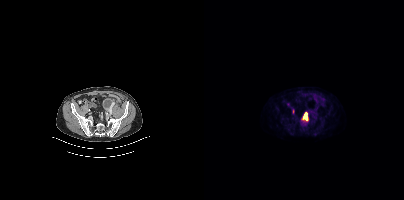
{"modality":"PSMA PET/CT","view":"axial","tracer":"[18F]PSMA-1007","image_size":[404,200],"boxes_on":"pet_panel","coord_format":"x0,y0,x1,y1","lesion_bboxes":[[302,112,308,120]]}